modality: PSMA PET/CT | tracer: 18F-PSMA | view: axial | PET matrix: 200×200
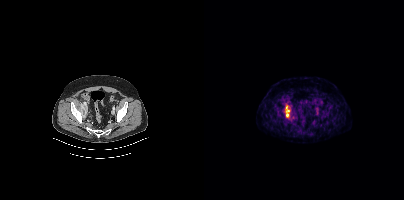
Coordinates are pixels of the whole 404×200 image, on the PET (right) panel. PSMA-avid tumor lesion bounding box (x0,y0,x1,y1): [285,104,290,118].